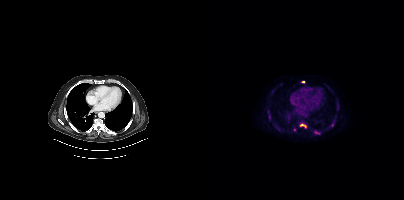
Left: CT. Right: PSMA PET, same axial level, [18F]PSMA-1007 tracer. Slice 297 of 450. PET matrix 200×200, 4.1 mm in-plane voxel size.
Coordinates are pixels of the whole 404×200 image, on the PET (right) panel. PSMA-avid tumor lesion bounding boxes:
| # | x0 | y0 | x1 | y1 |
|---|---|---|---|---|
| 1 | 314 | 130 | 320 | 134 |
| 2 | 300 | 124 | 305 | 127 |
Small PSMA-avid foci (2 to 4 PET voxels across) near (center x, center y): (269, 117); (303, 81); (294, 129).